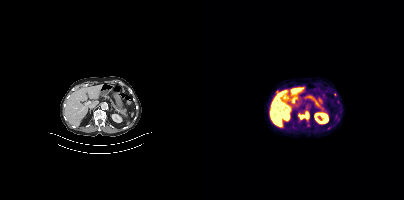
Coordinates are pixels of the whole 404×200 image, on the PET (right) panel. PSMA-avid tumor lesion bounding box (x0, y0)-(x1, y1): (299, 112)-(308, 119). Small PSMA-avid focus (2 to 4 PET voxels across) near (center x, center y): (334, 94).